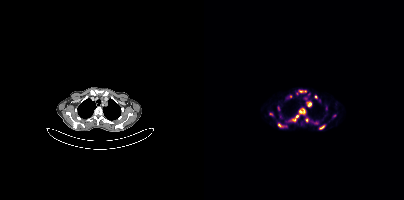
modality: PSMA PET/CT | tracer: 68Ga | view: axial | PET matrix: 200×200
Coordinates are pixels of the whole 404×200 image, on the PET (right) panel. PSMA-avid tumor lesion bounding boxes (x0,y0,x1,y1): [299,109,305,113], [307,101,311,106], [292,115,298,120], [300,90,306,92], [319,125,324,129], [278,123,282,126], [269,113,273,115]. Small PSMA-avid foci (2 to 4 PET voxels across) near (center x, center y): (316, 96), (278, 108), (290, 96), (306, 120).